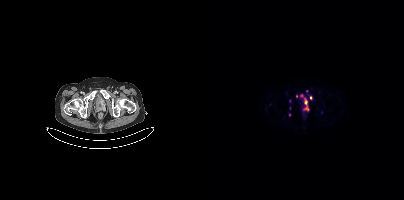
Findings: Coordinates are pixels of the whole 404×200 image, on the PET (right) panel. (showing 6 of 7 foci) PSMA-avid tumor lesion bounding box (x0, y0)-(x1, y1): (303, 101)-(308, 110). Small PSMA-avid foci (2 to 4 PET voxels across) near (center x, center y): (310, 97) | (296, 96) | (289, 115) | (301, 94) | (306, 90).
- Paired axial CT (left) and PSMA PET (right), 68Ga tracer
- slice position z = -1513 mm